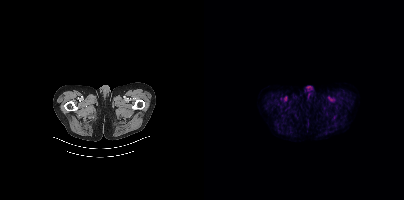
- Paired axial CT (left) and PSMA PET (right), 18F tracer
Findings: No PSMA-avid tumor lesions on this slice.